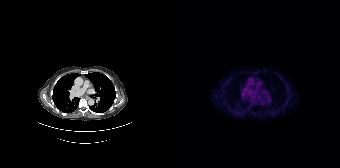
- Two-panel axial: CT | PSMA PET, 18F tracer
- PET matrix 168×168, 4.1 mm in-plane voxel size
Findings: Coordinates are pixels of the whole 340×168 image, on the PET (right) panel. Small PSMA-avid focus (2 to 4 PET voxels across) near (center x, center y): (288, 87).